Two-panel axial: CT | PSMA PET, 68Ga-PSMA tracer.
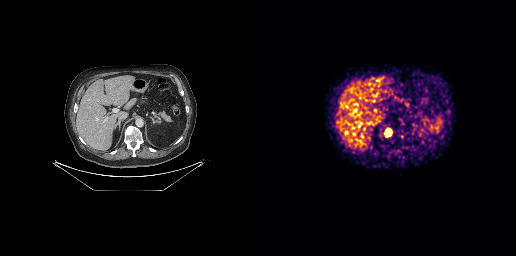
Coordinates are pixels of the whole 516×256 image, on the PET (right) panel. PSMA-avid tumor lesion bounding boxes:
| # | x0 | y0 | x1 | y1 |
|---|---|---|---|---|
| 1 | 385 | 129 | 391 | 136 |